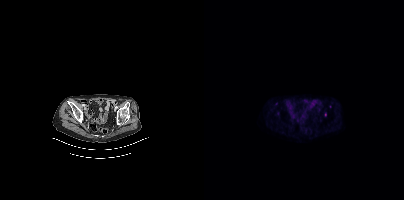
Coordinates are pixels of the whole 404×200 image, on the PET (right) panel. (showing 1 of 2 foci) Small PSMA-avid focus (2 to 4 PET voxels across) near (center x, center y): (325, 114). Left: CT. Right: PSMA PET, same axial level, 68Ga tracer. PET matrix 200×200, 4.1 mm in-plane voxel size.